- Left: CT. Right: PSMA PET, same axial level, 68Ga-PSMA tracer
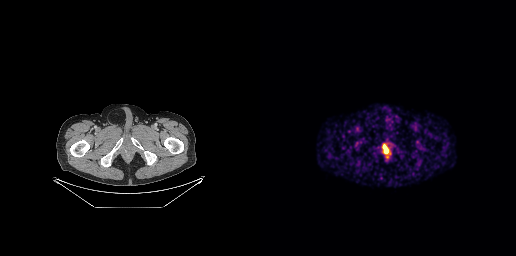
Findings: Coordinates are pixels of the whole 516×256 image, on the PET (right) panel. PSMA-avid tumor lesion bounding box (x0,y0,x1,y1): [382,144,388,152].